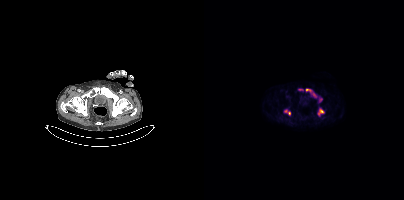
Coordinates are pixels of the whole 404×200 image, on the PET (right) panel. PSMA-avid tumor lesion bounding boxes (x0,y0,x1,y1): [317,108,324,116] [306,89,311,91]. Small PSMA-avid foci (2 to 4 PET voxels across) near (center x, center y): (314, 94) (285, 110) (289, 113) (300, 89) (320, 99).